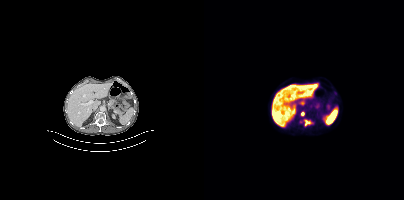
{"modality":"PSMA PET/CT","view":"axial","tracer":"18F","image_size":[404,200],"boxes_on":"pet_panel","coord_format":"x0,y0,x1,y1","partial":true,"lesion_bboxes":[[305,120,311,125]],"small_foci_centers":[[302,113]]}